Paired axial CT (left) and PSMA PET (right), 18F tracer. PET matrix 200×200, 4.1 mm in-plane voxel size. The face region was removed for patient privacy by blanking a rectangle over the head.
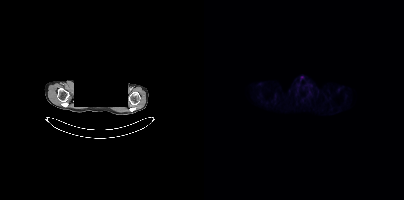
This slice has no annotated PSMA-avid lesion.